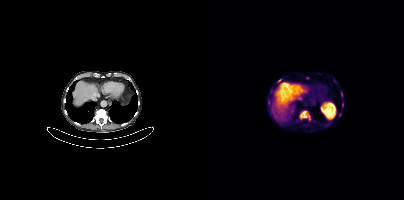
Technique: Two-panel axial: CT | PSMA PET, 18F-PSMA tracer. PET matrix 200×200, 4.1 mm in-plane voxel size.
Findings: Coordinates are pixels of the whole 404×200 image, on the PET (right) panel. PSMA-avid tumor lesion bounding box (x0,y0,x1,y1): [300,111,310,120]. Small PSMA-avid foci (2 to 4 PET voxels across) near (center x, center y): (279, 80); (341, 94); (342, 105).